Technique: Paired axial CT (left) and PSMA PET (right), [18F]PSMA-1007 tracer. slice 228 of 433. PET matrix 200×200, 4.1 mm in-plane voxel size.
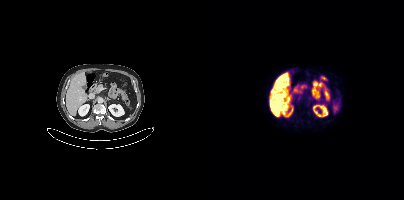
Findings: Coordinates are pixels of the whole 404×200 image, on the PET (right) panel. PSMA-avid tumor lesion bounding box (x0, y0)-(x1, y1): (296, 96)-(300, 101). Small PSMA-avid focus (2 to 4 PET voxels across) near (center x, center y): (310, 99).